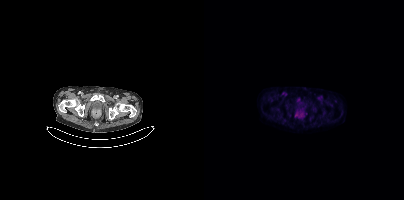
Two-panel axial: CT | PSMA PET, 18F tracer. Acquired on Siemens Biograph mCT Flow 20. No PSMA-avid tumor lesions on this slice.